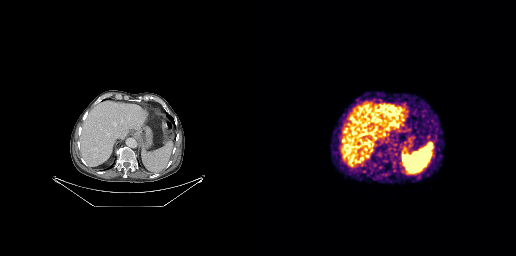
Findings: Negative for PSMA-avid disease on this slice.
Technique: Two-panel axial: CT | PSMA PET, 68Ga-PSMA tracer. acquired on GE Discovery 690. PET matrix 256×256, 2.7 mm in-plane voxel size.